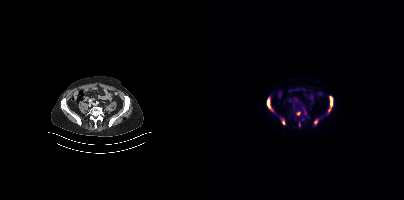
Coordinates are pixels of the whole 404×200 image, on the PET (right) panel. (showing 6 of 7 foci) PSMA-avid tumor lesion bounding boxes (x1, y1, x2, y2): x1=267 y1=99 x2=272 y2=110 / x1=329 y1=96 x2=332 y2=107 / x1=282 y1=120 x2=284 y2=124. Small PSMA-avid foci (2 to 4 PET voxels across) near (center x, center y): (298, 113) / (315, 122) / (329, 109).
modality: PSMA PET/CT | tracer: 18F | view: axial